Two-panel axial: CT | PSMA PET, [18F]PSMA-1007 tracer. Acquired on Siemens Biograph mCT Flow 20. PET matrix 200×200, 4.1 mm in-plane voxel size.
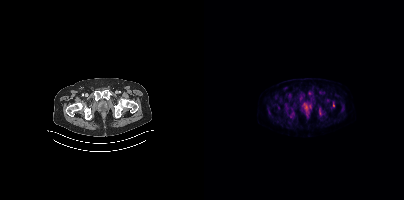
Coordinates are pixels of the whole 404×200 image, on the PET (right) panel. PSMA-avid tumor lesion bounding box (x0, y0)-(x1, y1): (333, 102)-(334, 106).